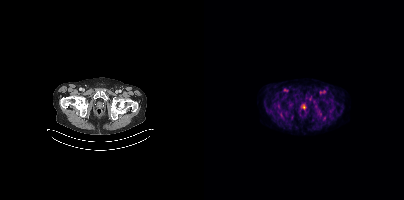
{"modality":"PSMA PET/CT","view":"axial","tracer":"[18F]PSMA-1007","image_size":[404,200],"boxes_on":"pet_panel","coord_format":"x0,y0,x1,y1","psma_avid_lesions":false}